- Paired axial CT (left) and PSMA PET (right), 18F-PSMA tracer
- slice 273 of 963
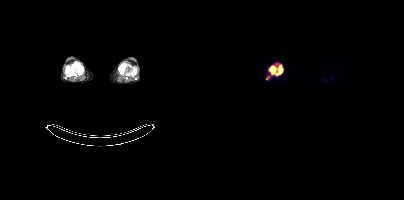
Findings: Coordinates are pixels of the whole 404×200 image, on the PET (right) panel. PSMA-avid tumor lesion bounding box (x0,y0,x1,y1): [269,65,283,75]. Small PSMA-avid focus (2 to 4 PET voxels across) near (center x, center y): (267, 77).